- Left: CT. Right: PSMA PET, same axial level, 18F tracer
- acquired on Siemens Biograph mCT Flow 20
- slice 71 of 417
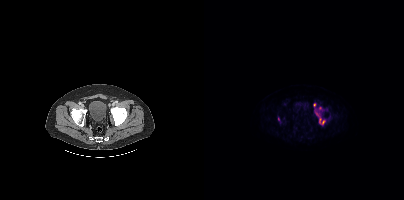
Findings: Coordinates are pixels of the whole 404×200 image, on the PET (right) panel. PSMA-avid tumor lesion bounding box (x0,y0,x1,y1): [315,107,325,124]. Small PSMA-avid foci (2 to 4 PET voxels across) near (center x, center y): (314, 104), (278, 118).